Two-panel axial: CT | PSMA PET, 18F tracer.
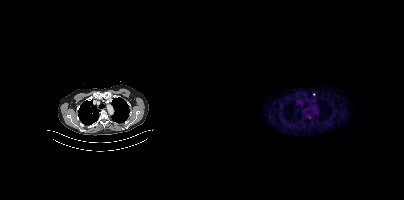
Coordinates are pixels of the whole 404×200 image, on the PET (right) panel. (showing 1 of 2 foci) Small PSMA-avid focus (2 to 4 PET voxels across) near (center x, center y): (313, 94).